- Paired axial CT (left) and PSMA PET (right), [18F]PSMA-1007 tracer
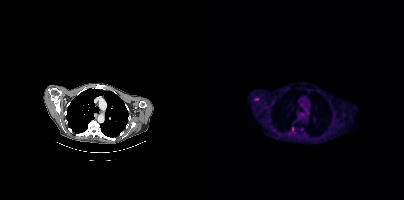
Findings: Coordinates are pixels of the whole 404×200 image, on the PET (right) panel. PSMA-avid tumor lesion bounding boxes (x1, y1, x2, y2): x1=254 y1=98 x2=259 y2=101; x1=292 y1=127 x2=293 y2=131. Small PSMA-avid focus (2 to 4 PET voxels across) near (center x, center y): (302, 129).